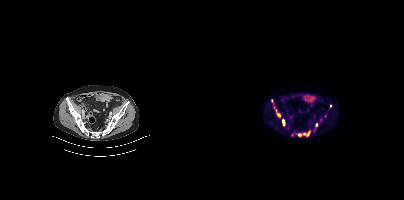
Left: CT. Right: PSMA PET, same axial level, [18F]PSMA-1007 tracer.
Coordinates are pixels of the whole 404×200 image, on the PET (right) panel. PSMA-avid tumor lesion bounding boxes (partial; 4 more foci not listed):
| # | x0 | y0 | x1 | y1 |
|---|---|---|---|---|
| 1 | 297 | 131 | 310 | 136 |
| 2 | 276 | 110 | 281 | 117 |
| 3 | 282 | 119 | 285 | 125 |
Small PSMA-avid foci (2 to 4 PET voxels across) near (center x, center y): (316, 124); (330, 106); (271, 100).